- Paired axial CT (left) and PSMA PET (right), 68Ga-PSMA tracer
- acquired on Siemens Biograph 64-4R TruePoint
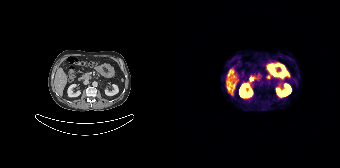
Findings: No tumor lesions annotated on this slice.